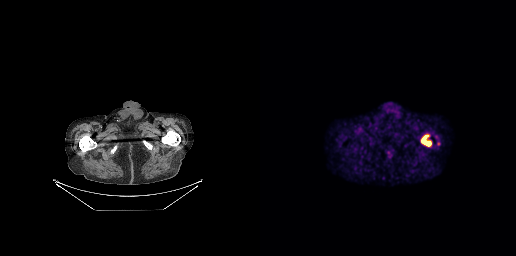
{"modality":"PSMA PET/CT","view":"axial","tracer":"18F","image_size":[516,256],"boxes_on":"pet_panel","coord_format":"x0,y0,x1,y1","lesion_bboxes":[[421,135,431,146]],"small_foci_centers":[[438,143]]}